Paired axial CT (left) and PSMA PET (right), 68Ga-PSMA tracer. Acquired on Siemens Biograph 64-4R TruePoint. Facial anatomy redacted by setting a rectangular region of the head to black.
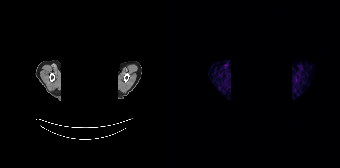
Negative for PSMA-avid disease on this slice.